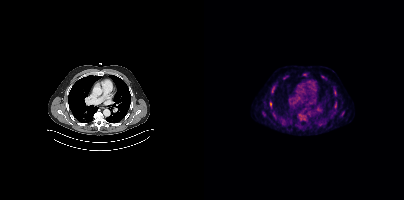
Coordinates are pixels of the whole 404×200 image, on the PET (right) panel. PSMA-avid tumor lesion bounding box (x0, y0)-(x1, y1): (270, 102)-(271, 106). Small PSMA-avid foci (2 to 4 PET voxels across) near (center x, center y): (335, 92); (284, 78); (335, 105); (271, 91).